Technique: Paired axial CT (left) and PSMA PET (right), [18F]PSMA-1007 tracer. acquired on GE Discovery 690.
Note: The face region was removed for patient privacy by blanking a rectangle over the head.
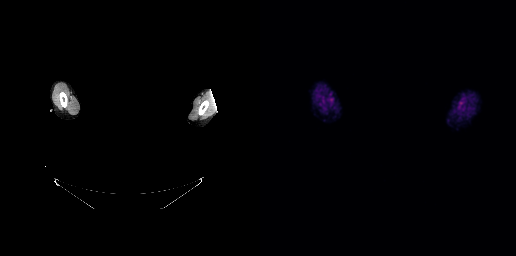
Findings: No tumor lesions annotated on this slice.